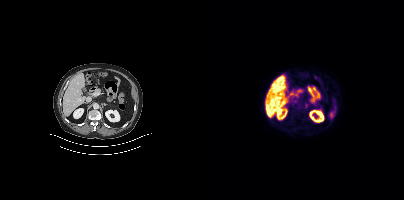
{"modality":"PSMA PET/CT","view":"axial","tracer":"18F","image_size":[404,200],"boxes_on":"pet_panel","coord_format":"x0,y0,x1,y1","lesion_bboxes":[[305,103,308,108]]}